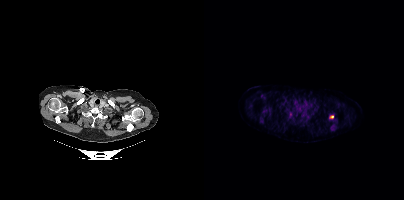
{"modality":"PSMA PET/CT","view":"axial","tracer":"18F-PSMA","image_size":[404,200],"boxes_on":"pet_panel","coord_format":"x0,y0,x1,y1","lesion_bboxes":[[329,115,333,118]]}